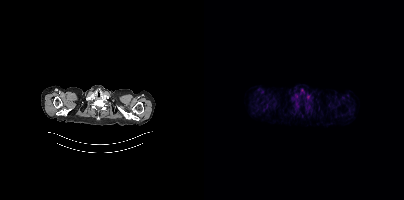
No PSMA-avid tumor lesions on this slice. Two-panel axial: CT | PSMA PET, 18F tracer. Acquired on Siemens Biograph mCT Flow 20.